Technique: Paired axial CT (left) and PSMA PET (right), 18F-PSMA tracer. PET matrix 200×200, 4.1 mm in-plane voxel size.
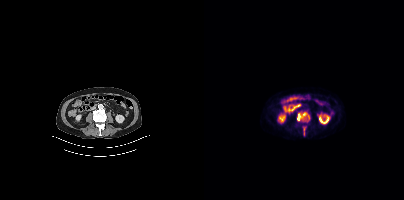
Findings: Coordinates are pixels of the whole 404×200 image, on the PET (right) panel. (showing 3 of 4 foci) PSMA-avid tumor lesion bounding boxes (x1, y1, x2, y2): x1=297 y1=112 x2=306 y2=120; x1=302 y1=120 x2=306 y2=121. Small PSMA-avid focus (2 to 4 PET voxels across) near (center x, center y): (308, 116).